Paired axial CT (left) and PSMA PET (right), 18F tracer. Acquired on Siemens Biograph mCT Flow 20. PET matrix 200×200, 4.1 mm in-plane voxel size.
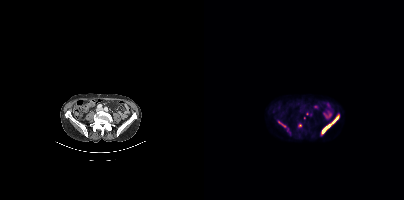
Coordinates are pixels of the whole 404×200 image, on the PET (right) panel. PSMA-avid tumor lesion bounding boxes:
| # | x0 | y0 | x1 | y1 |
|---|---|---|---|---|
| 1 | 322 | 117 | 338 | 133 |
Small PSMA-avid foci (2 to 4 PET voxels across) near (center x, center y): (300, 125); (279, 122); (283, 125).